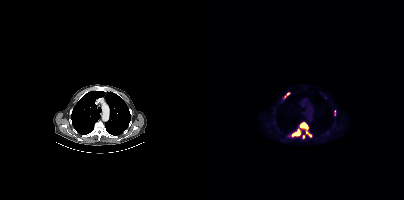
Coordinates are pixels of the whole 404×200 image, on the PET (right) panel. (showing 5 of 6 foci) PSMA-avid tumor lesion bounding boxes (x0,y0,x1,y1): [300,122,311,137]; [292,130,299,136]; [284,93,289,98]. Small PSMA-avid foci (2 to 4 PET voxels across) near (center x, center y): (303, 137); (334, 111).
modality: PSMA PET/CT | tracer: 18F-PSMA | view: axial | PET matrix: 200×200